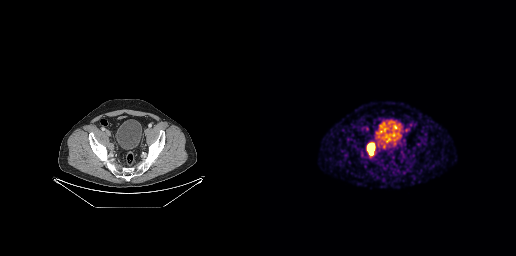
Coordinates are pixels of the whole 516×256 image, on the PET (right) panel. PSMA-avid tumor lesion bounding box (x0, y0)-(x1, y1): (367, 142)-(375, 156). Two-panel axial: CT | PSMA PET, 68Ga-PSMA tracer. Acquired on GE Discovery 690. PET matrix 256×256, 2.7 mm in-plane voxel size.